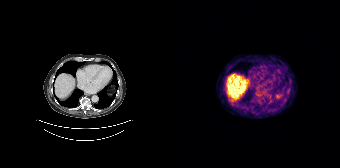
{"modality":"PSMA PET/CT","view":"axial","tracer":"[68Ga]Ga-PSMA-11","image_size":[340,168],"boxes_on":"pet_panel","coord_format":"x0,y0,x1,y1","lesion_bboxes":[],"small_foci_centers":[[259,91]]}